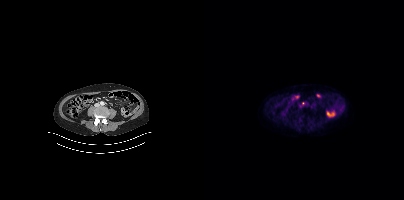
Only PSMA-avid lesion pieces thinner than 2 PET voxels on this slice (not listed).